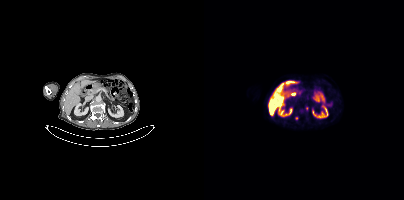
Findings: Coordinates are pixels of the whole 404×200 image, on the PET (right) panel. Small PSMA-avid foci (2 to 4 PET voxels across) near (center x, center y): (307, 108) / (296, 118).
- Paired axial CT (left) and PSMA PET (right), 18F tracer
- slice 204 of 409
- PET matrix 200×200, 4.1 mm in-plane voxel size